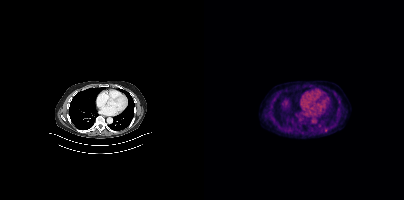
{"modality":"PSMA PET/CT","view":"axial","tracer":"18F-PSMA","image_size":[404,200],"boxes_on":"pet_panel","coord_format":"x0,y0,x1,y1","lesion_bboxes":[],"small_foci_centers":[[325,130]]}